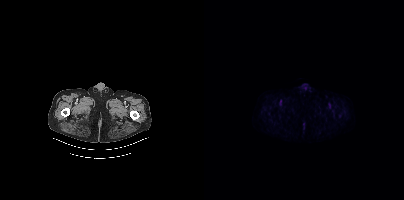
Paired axial CT (left) and PSMA PET (right), 18F tracer. This slice has no annotated PSMA-avid lesion.